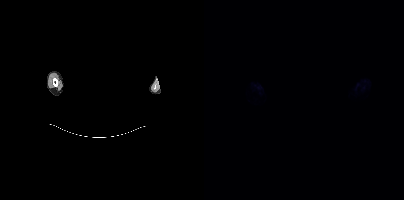
Technique: Left: CT. Right: PSMA PET, same axial level, 18F tracer. acquired on Siemens Biograph mCT Flow 20.
Note: Head region blanked for anonymization (face removed).
Findings: Negative for PSMA-avid disease on this slice.